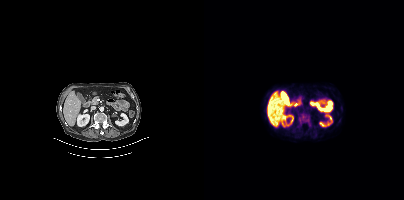
Coordinates are pixels of the whole 404×200 image, on the PET (right) panel. PSMA-avid tumor lesion bounding box (x0, y0)-(x1, y1): (299, 114)-(309, 123).
modality: PSMA PET/CT | tracer: 18F | view: axial